modality: PSMA PET/CT | tracer: 18F | view: axial | PET matrix: 200×200
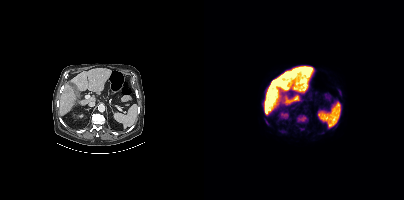
Coordinates are pixels of the whole 404×200 image, on the PET (right) panel. PSMA-avid tumor lesion bounding boxes (x0, y0)-(x1, y1): (297, 115)-(308, 122); (265, 119)-(269, 125); (300, 128)-(304, 130). Small PSMA-avid focus (2 to 4 PET voxels across) near (center x, center y): (266, 115).